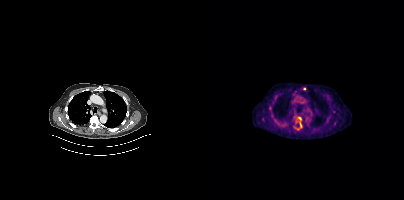
- Left: CT. Right: PSMA PET, same axial level, 18F tracer
- slice position z = -1108 mm
- PET matrix 200×200, 4.1 mm in-plane voxel size
Findings: Coordinates are pixels of the whole 404×200 image, on the PET (right) panel. (showing 2 of 3 foci) Small PSMA-avid foci (2 to 4 PET voxels across) near (center x, center y): (304, 88); (299, 118).